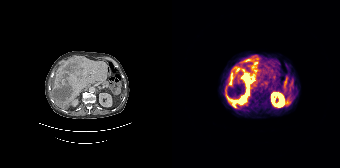
{"modality":"PSMA PET/CT","view":"axial","tracer":"68Ga","image_size":[340,168],"boxes_on":"pet_panel","coord_format":"x0,y0,x1,y1","lesion_bboxes":[[225,55,258,107],[233,66,239,73]]}